Left: CT. Right: PSMA PET, same axial level, 18F-PSMA tracer. Slice position z = -726 mm. PET matrix 256×256, 2.7 mm in-plane voxel size.
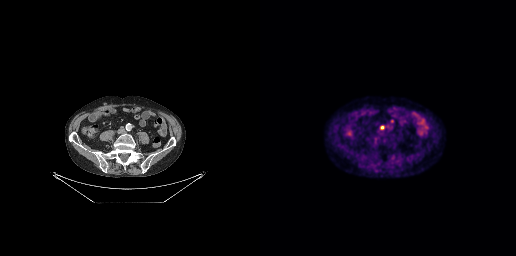
Coordinates are pixels of the whole 516×256 image, on the PET (right) panel. PSMA-avid tumor lesion bounding boxes (partial; 1 more focus not listed):
| # | x0 | y0 | x1 | y1 |
|---|---|---|---|---|
| 1 | 380 | 126 | 384 | 129 |